modality: PSMA PET/CT | tracer: [18F]PSMA-1007 | view: axial | PET matrix: 200×200
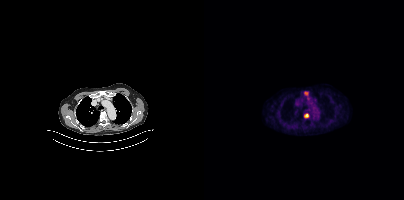
Coordinates are pixels of the whole 404×200 image, on the PET (right) panel. PSMA-avid tumor lesion bounding boxes (x0, y0)-(x1, y1): (304, 113)-(308, 117) | (304, 92)-(308, 95).